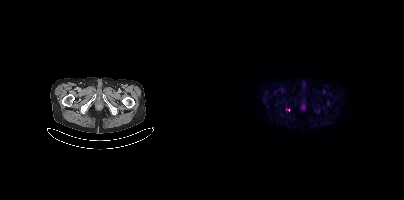
- Paired axial CT (left) and PSMA PET (right), 18F tracer
- slice 45 of 387
Findings: Only PSMA-avid lesion pieces thinner than 2 PET voxels on this slice (not listed).